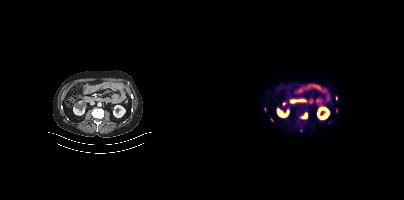
Coordinates are pixels of the whole 404×200 image, on the PET (right) panel. (showing 3 of 5 foci) PSMA-avid tumor lesion bounding box (x0,y0,x1,y1): [301,112,307,118]. Small PSMA-avid foci (2 to 4 PET voxels across) near (center x, center y): (336, 97) (271, 119). Two-panel axial: CT | PSMA PET, 18F tracer. Acquired on Siemens Biograph mCT Flow 20. Slice 185 of 429. PET matrix 200×200, 4.1 mm in-plane voxel size.